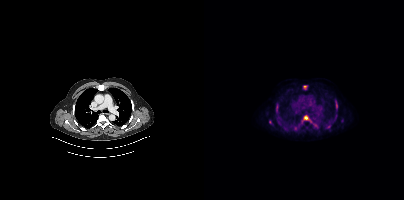
Coordinates are pixels of the whole 404×200 image, on the PET (right) panel. (showing 12 of 14 foci) PSMA-avid tumor lesion bounding boxes (x1, y1, x2, y2): x1=301 y1=115 x2=311 y2=122 / x1=335 y1=99 x2=338 y2=111 / x1=276 y1=104 x2=278 y2=112 / x1=327 y1=124 x2=330 y2=128 / x1=313 y1=123 x2=317 y2=127 / x1=303 y1=85 x2=306 y2=89. Small PSMA-avid foci (2 to 4 PET voxels across) near (center x, center y): (342, 120) / (270, 122) / (295, 128) / (287, 129) / (336, 115) / (306, 127).